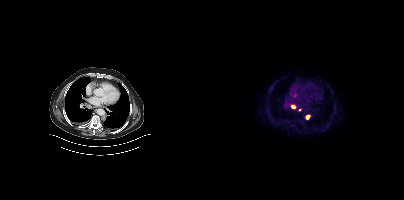
Coordinates are pixels of the whole 404×200 image, on the PET (right) panel. (showing 2 of 3 foci) PSMA-avid tumor lesion bounding boxes (x0, y0)-(x1, y1): (306, 115)-(309, 119) / (291, 105)-(295, 108).